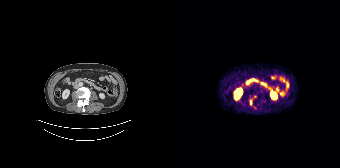
Coordinates are pixels of the whole 340×168 image, on the PET (right) panel. PSMA-avid tumor lesion bounding boxes (partial; 1 more focus not listed):
| # | x0 | y0 | x1 | y1 |
|---|---|---|---|---|
| 1 | 234 | 89 | 242 | 99 |
Paired axial CT (left) and PSMA PET (right), [68Ga]Ga-PSMA-11 tracer. Acquired on Siemens Biograph 64-4R TruePoint. Slice 96 of 195.